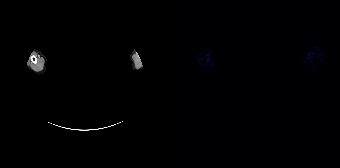
{"modality":"PSMA PET/CT","view":"axial","tracer":"18F","image_size":[340,168],"boxes_on":"pet_panel","coord_format":"x0,y0,x1,y1","psma_avid_lesions":false,"de-identification":"head region blacked out before release"}